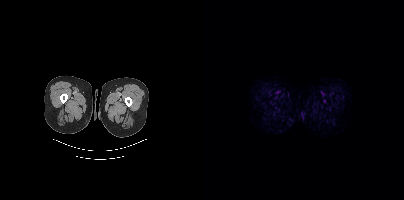
- Two-panel axial: CT | PSMA PET, 18F tracer
Findings: No tumor lesions annotated on this slice.